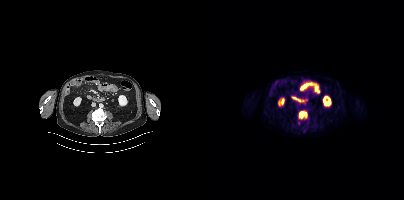
Technique: Two-panel axial: CT | PSMA PET, 18F-PSMA tracer.
Findings: Coordinates are pixels of the whole 404×200 image, on the PET (right) panel. PSMA-avid tumor lesion bounding box (x0,y0,x1,y1): [299,111,306,118].